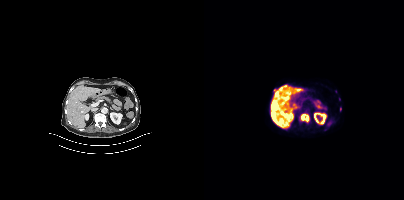
modality: PSMA PET/CT | tracer: 18F-PSMA | view: axial
Coordinates are pixels of the whole 404×200 image, on the PET (right) panel. (showing 4 of 5 foci) PSMA-avid tumor lesion bounding boxes (x1, y1, x2, y2): x1=301 y1=114 x2=308 y2=121 / x1=287 y1=87 x2=291 y2=94 / x1=274 y1=89 x2=279 y2=96. Small PSMA-avid focus (2 to 4 PET voxels across) near (center x, center y): (272, 105).